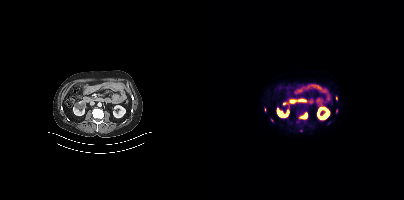
Coordinates are pixels of the whole 404×200 image, on the PET (right) panel. PSMA-avid tumor lesion bounding boxes (partial; 2 more foci not listed):
| # | x0 | y0 | x1 | y1 |
|---|---|---|---|---|
| 1 | 300 | 112 | 307 | 118 |
Small PSMA-avid foci (2 to 4 PET voxels across) near (center x, center y): (336, 98); (271, 120).
Left: CT. Right: PSMA PET, same axial level, 18F-PSMA tracer. PET matrix 200×200, 4.1 mm in-plane voxel size.